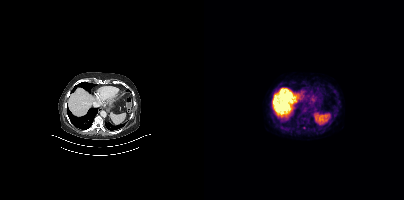
Only PSMA-avid lesion pieces thinner than 2 PET voxels on this slice (not listed).